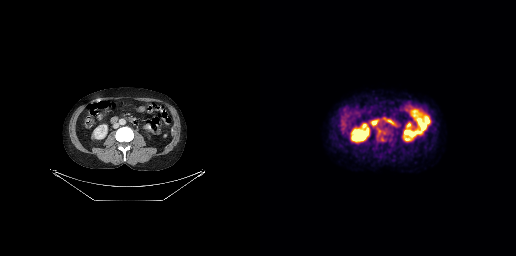
Left: CT. Right: PSMA PET, same axial level, 18F-PSMA tracer. Acquired on GE Discovery 690. PET matrix 256×256, 2.7 mm in-plane voxel size. Coordinates are pixels of the whole 516×256 image, on the PET (right) panel. (showing 2 of 3 foci) Small PSMA-avid foci (2 to 4 PET voxels across) near (center x, center y): (379, 132), (382, 139).